- Two-panel axial: CT | PSMA PET, 68Ga-PSMA tracer
- acquired on Siemens Biograph mCT Flow 20
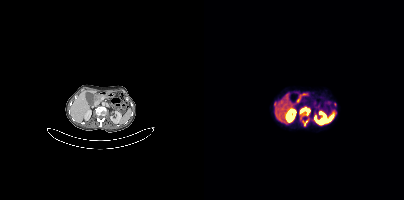
Findings: Coordinates are pixels of the whole 404×200 image, on the PET (right) panel. PSMA-avid tumor lesion bounding boxes (x1, y1, x2, y2): x1=300 y1=107 x2=310 y2=115 / x1=302 y1=120 x2=308 y2=125. Small PSMA-avid focus (2 to 4 PET voxels across) near (center x, center y): (335, 104).